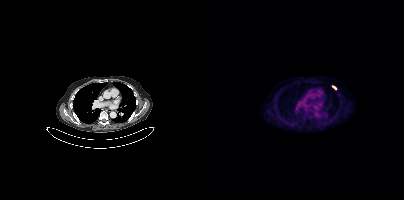
- Left: CT. Right: PSMA PET, same axial level, 18F-PSMA tracer
Findings: Coordinates are pixels of the whole 404×200 image, on the PET (right) panel. PSMA-avid tumor lesion bounding box (x0,y0,x1,y1): [332,86,336,89].